Paired axial CT (left) and PSMA PET (right), 18F tracer. Acquired on Siemens Biograph mCT Flow 20. Slice position z = -494 mm.
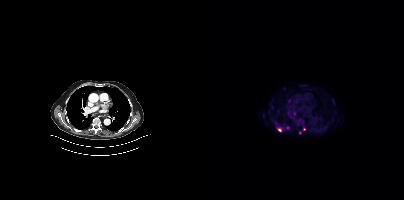
Coordinates are pixels of the whole 404×200 image, on the PET (right) panel. (showing 3 of 4 foci) Small PSMA-avid foci (2 to 4 PET voxels across) near (center x, center y): (279, 130) | (287, 127) | (299, 132).